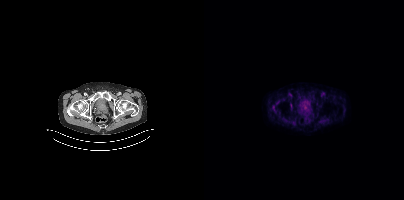
Coordinates are pixels of the whole 404×200 image, on the PET (right) panel. PSMA-avid tumor lesion bounding boxes:
| # | x0 | y0 | x1 | y1 |
|---|---|---|---|---|
| 1 | 290 | 104 | 292 | 108 |
Left: CT. Right: PSMA PET, same axial level, 18F-PSMA tracer. Acquired on Siemens Biograph mCT Flow 20.